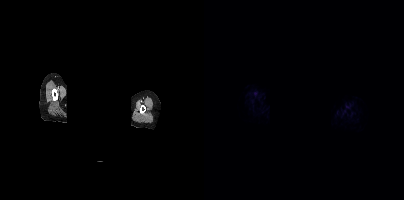
The face region was removed for patient privacy by blanking a rectangle over the head. Left: CT. Right: PSMA PET, same axial level, [68Ga]Ga-PSMA-11 tracer. Slice 394 of 444. PET matrix 200×200, 4.1 mm in-plane voxel size. No PSMA-avid tumor lesions on this slice.